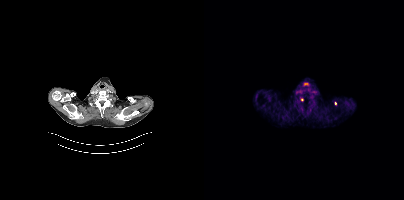
Coordinates are pixels of the whole 404×200 image, on the PET (right) panel. Small PSMA-avid foci (2 to 4 PET voxels across) near (center x, center y): (335, 103); (301, 99).